- Two-panel axial: CT | PSMA PET, 18F-PSMA tracer
- acquired on Siemens Biograph mCT Flow 20
- slice position z = 1102 mm
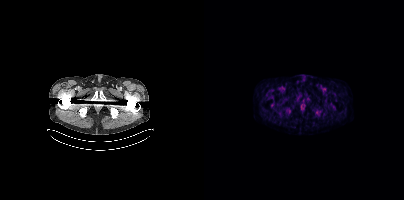
Findings: Negative for PSMA-avid disease on this slice.